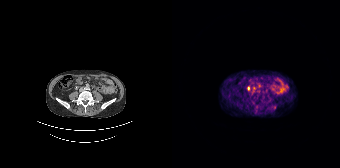
Technique: Paired axial CT (left) and PSMA PET (right), 68Ga tracer. acquired on Siemens Biograph 64-4R TruePoint. slice position z = -688 mm.
Findings: Coordinates are pixels of the whole 340×168 image, on the PET (right) panel. (showing 2 of 3 foci) PSMA-avid tumor lesion bounding box (x0,y0,x1,y1): [247,86,249,90]. Small PSMA-avid focus (2 to 4 PET voxels across) near (center x, center y): (253, 87).